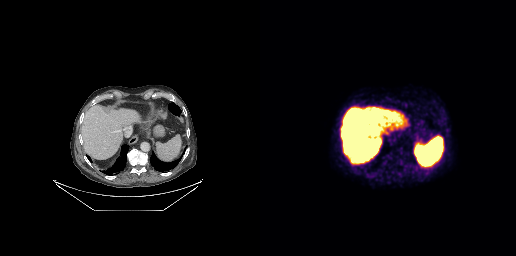
This slice has no annotated PSMA-avid lesion.
modality: PSMA PET/CT | tracer: [18F]PSMA-1007 | view: axial | PET matrix: 256×256